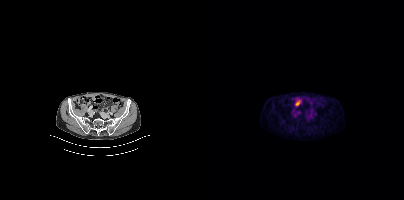
{"modality":"PSMA PET/CT","view":"axial","tracer":"[18F]PSMA-1007","image_size":[404,200],"boxes_on":"pet_panel","coord_format":"x0,y0,x1,y1","psma_avid_lesions":false}